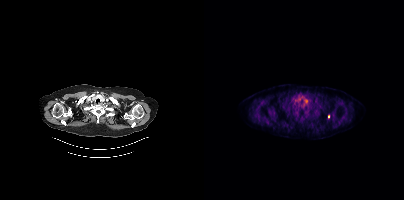
Coordinates are pixels of the whole 404×200 image, on the PET (right) panel. Small PSMA-avid focus (2 to 4 PET voxels across) near (center x, center y): (328, 116).